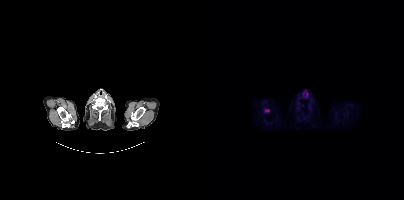
Findings: Coordinates are pixels of the whole 404×200 image, on the PET (right) panel. PSMA-avid tumor lesion bounding box (x1, y1, x2, y2): x1=265 y1=110 x2=269 y2=111.
Technique: Left: CT. Right: PSMA PET, same axial level, 18F tracer. PET matrix 200×200, 4.1 mm in-plane voxel size.